modality: PSMA PET/CT | tracer: 18F | view: axial | PET matrix: 200×200
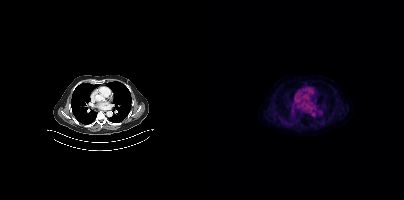
No PSMA-avid tumor lesions on this slice.